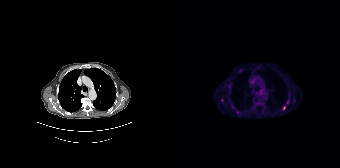
{"modality":"PSMA PET/CT","view":"axial","tracer":"68Ga-PSMA","image_size":[340,168],"boxes_on":"pet_panel","coord_format":"x0,y0,x1,y1","partial":true,"lesion_bboxes":[],"small_foci_centers":[[294,100],[229,86],[237,111],[229,101],[287,102],[283,107]]}